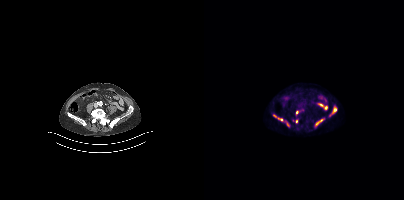
{"modality":"PSMA PET/CT","view":"axial","tracer":"18F-PSMA","image_size":[404,200],"boxes_on":"pet_panel","coord_format":"x0,y0,x1,y1","partial":true,"lesion_bboxes":[[329,106,336,116],[314,118,324,126],[273,115,283,121],[296,110,302,114],[295,119,298,123]],"small_foci_centers":[[288,124]]}